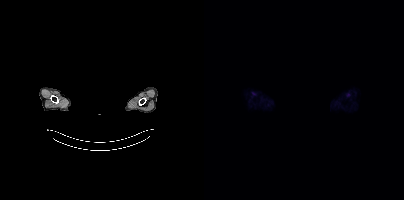
{"modality":"PSMA PET/CT","view":"axial","tracer":"18F","image_size":[404,200],"boxes_on":"pet_panel","coord_format":"x0,y0,x1,y1","redaction":"facial region redacted","psma_avid_lesions":false}